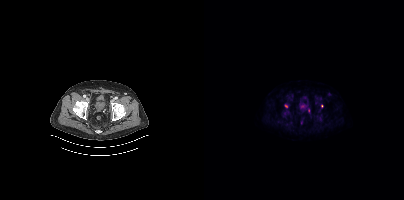
modality: PSMA PET/CT | tracer: 18F-PSMA | view: axial | PET matrix: 200×200
Only PSMA-avid lesion pieces thinner than 2 PET voxels on this slice (not listed).